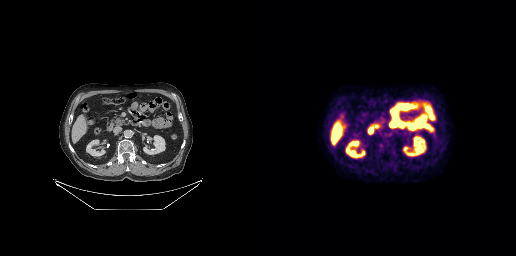
Technique: Left: CT. Right: PSMA PET, same axial level, 18F tracer. PET matrix 256×256, 2.7 mm in-plane voxel size.
Findings: No tumor lesions annotated on this slice.